Paired axial CT (left) and PSMA PET (right), 18F-PSMA tracer. Acquired on Siemens Biograph mCT Flow 20.
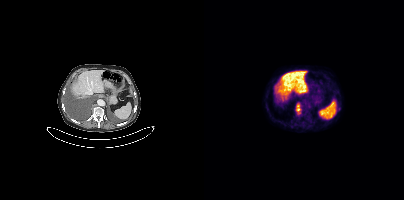
Coordinates are pixels of the whole 404×200 image, on the PET (right) panel. PSMA-avid tumor lesion bounding boxes:
| # | x0 | y0 | x1 | y1 |
|---|---|---|---|---|
| 1 | 296 | 103 | 300 | 114 |